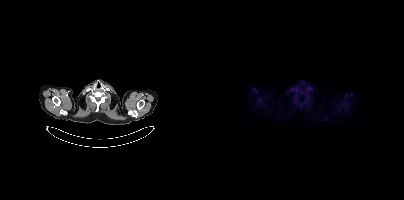
{"image_size":[404,200],"boxes_on":"pet_panel","coord_format":"x0,y0,x1,y1","psma_avid_lesions":false,"modality":"PSMA PET/CT","view":"axial","tracer":"18F-PSMA"}